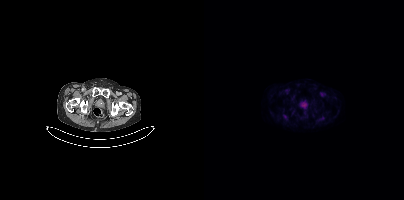
Findings: Negative for PSMA-avid disease on this slice.
- Two-panel axial: CT | PSMA PET, 18F tracer
- PET matrix 200×200, 4.1 mm in-plane voxel size